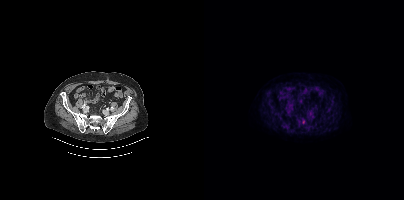
Coordinates are pixels of the whole 404×200 image, on the PET (right) panel. Small PSMA-avid focus (2 to 4 PET voxels across) near (center x, center y): (303, 121). Paired axial CT (left) and PSMA PET (right), [18F]PSMA-1007 tracer. Acquired on Siemens Biograph mCT Flow 20.